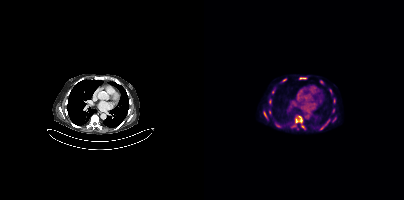
Paired axial CT (left) and PSMA PET (right), 18F-PSMA tracer. Acquired on Siemens Biograph mCT Flow 20. Slice position z = -550 mm. Coordinates are pixels of the whole 404×200 image, on the PET (right) panel. (showing 12 of 16 foci) PSMA-avid tumor lesion bounding boxes (x0,y0,x1,y1): [295,116,302,123], [299,77,306,79], [264,112,266,117], [320,124,325,129], [282,79,286,81]. Small PSMA-avid foci (2 to 4 PET voxels across) near (center x, center y): (321, 81), (330, 90), (334, 100), (272, 92), (302, 126), (333, 110), (269, 112).